modality: PSMA PET/CT | tracer: 18F | view: axial | PET matrix: 200×200
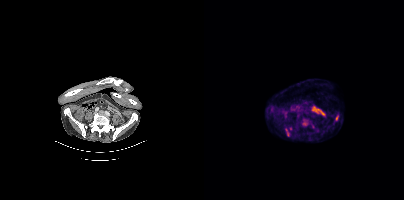
Coordinates are pixels of the whole 404×200 image, on the PET (right) panel. (showing 2 of 3 foci) PSMA-avid tumor lesion bounding boxes (x1, y1, x2, y2): x1=302 y1=119 x2=307 y2=125; x1=285 y1=128 x2=288 y2=133.